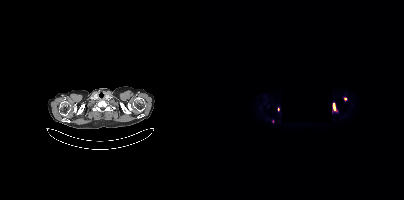
Technique: Left: CT. Right: PSMA PET, same axial level, 18F-PSMA tracer. slice position z = 462 mm. PET matrix 200×200, 4.1 mm in-plane voxel size.
Note: Part of this slice was blanked for de-identification.
Findings: Coordinates are pixels of the whole 404×200 image, on the PET (right) panel. (showing 2 of 4 foci) PSMA-avid tumor lesion bounding box (x1, y1, x2, y2): x1=333 y1=103 x2=335 y2=110. Small PSMA-avid focus (2 to 4 PET voxels across) near (center x, center y): (345, 98).